modality: PSMA PET/CT | tracer: [18F]PSMA-1007 | view: axial | PET matrix: 200×200
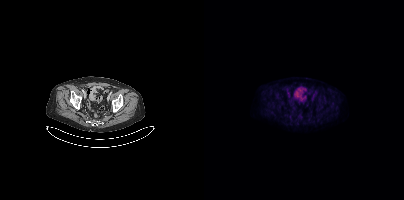
This slice has no annotated PSMA-avid lesion.